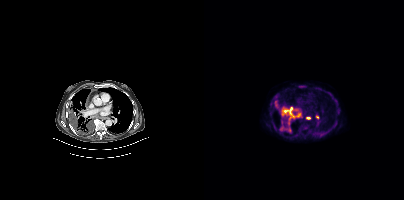
Technique: Left: CT. Right: PSMA PET, same axial level, [18F]PSMA-1007 tracer. acquired on Siemens Biograph mCT Flow 20.
Findings: Coordinates are pixels of the whole 404×200 image, on the PET (right) panel. PSMA-avid tumor lesion bounding boxes (x0,y0,x1,y1): [289,106,301,118]; [280,120,291,133]; [280,107,287,117]; [299,85,305,87]; [275,101,278,107]. Small PSMA-avid foci (2 to 4 PET voxels across) near (center x, center y): (305, 127); (317, 116); (308, 117).